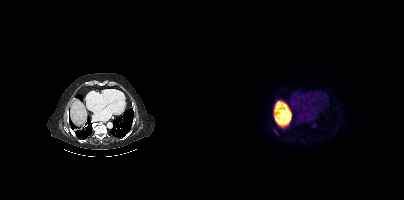
Findings: Coordinates are pixels of the whole 404×200 image, on the PET (right) panel. (showing 1 of 3 foci) Small PSMA-avid focus (2 to 4 PET voxels across) near (center x, center y): (275, 131).
Technique: Left: CT. Right: PSMA PET, same axial level, 18F tracer. slice position z = -1084 mm.